Two-panel axial: CT | PSMA PET, 18F-PSMA tracer.
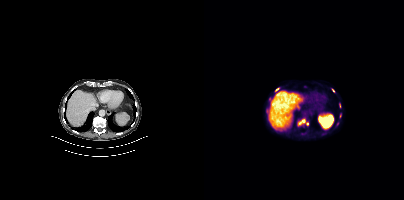
Coordinates are pixels of the whole 404×200 image, on the PET (right) panel. PSMA-avid tumor lesion bounding boxes:
| # | x0 | y0 | x1 | y1 |
|---|---|---|---|---|
| 1 | 299 | 119 | 304 | 124 |
| 2 | 266 | 108 | 268 | 113 |
Small PSMA-avid foci (2 to 4 PET voxels across) near (center x, center y): (276, 89); (339, 105); (340, 115); (307, 124); (333, 90).